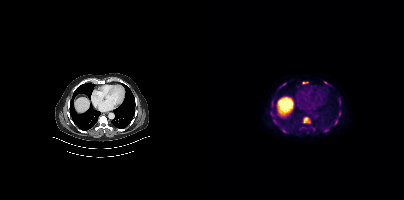
{"modality":"PSMA PET/CT","view":"axial","tracer":"[18F]PSMA-1007","image_size":[404,200],"boxes_on":"pet_panel","coord_format":"x0,y0,x1,y1","partial":true,"lesion_bboxes":[[303,117,310,123],[273,119,279,124],[323,128,328,132],[271,102,273,108],[270,110,273,115],[334,119,337,125],[282,128,286,132],[303,82,308,83],[282,83,286,86],[339,98,340,104]],"small_foci_centers":[[325,82],[279,87]]}